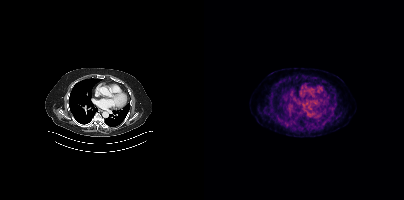
{"modality":"PSMA PET/CT","view":"axial","tracer":"[18F]PSMA-1007","image_size":[404,200],"boxes_on":"pet_panel","coord_format":"x0,y0,x1,y1","psma_avid_lesions":false}